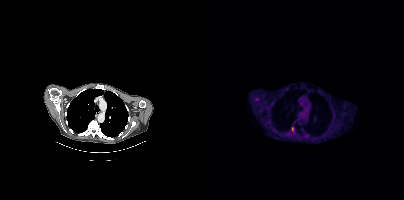
{"image_size":[404,200],"boxes_on":"pet_panel","coord_format":"x0,y0,x1,y1","partial":true,"lesion_bboxes":[[292,127,293,132]],"small_foci_centers":[[257,99]],"modality":"PSMA PET/CT","view":"axial","tracer":"18F-PSMA"}